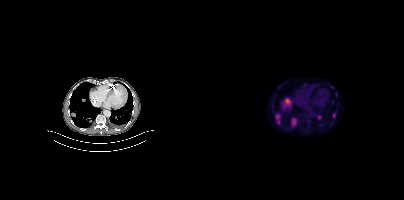
Coordinates are pixels of the whole 404×200 image, on the PET (right) panel. PSMA-avid tumor lesion bounding boxes (x0,y0,x1,y1): [275,113,280,124], [292,118,296,125], [286,98,289,103], [333,113,335,117], [318,115,320,119], [332,99,333,104]. Small PSMA-avid foci (2 to 4 PET voxels across) near (center x, center y): (272, 105), (308, 126).
modality: PSMA PET/CT | tracer: 18F | view: axial